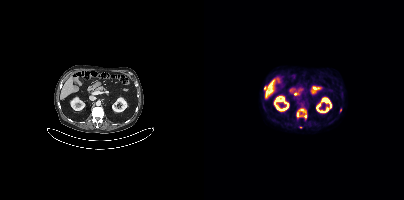
Coordinates are pixels of the whole 404×200 image, on the PET (right) panel. PSMA-avid tumor lesion bounding box (x0,y0,x1,y1): [297,109,306,118]. Small PSMA-avid foci (2 to 4 PET voxels across) near (center x, center y): (265, 87), (340, 110), (300, 127). Two-panel axial: CT | PSMA PET, [18F]PSMA-1007 tracer. Slice 188 of 387. PET matrix 200×200, 4.1 mm in-plane voxel size.